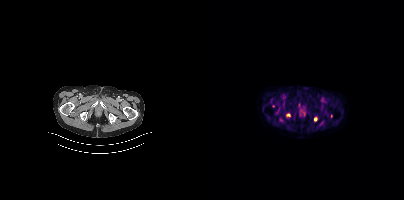
{"image_size":[404,200],"boxes_on":"pet_panel","coord_format":"x0,y0,x1,y1","lesion_bboxes":[],"small_foci_centers":[[315,119],[288,115]],"modality":"PSMA PET/CT","view":"axial","tracer":"18F"}